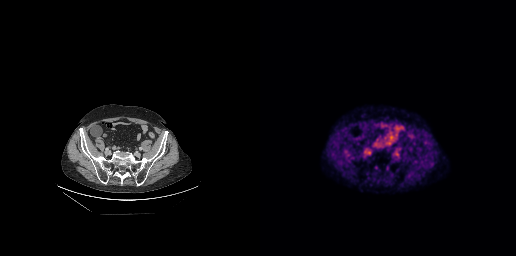
Negative for PSMA-avid disease on this slice.